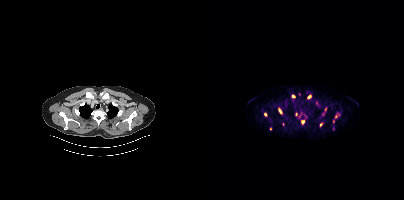
modality: PSMA PET/CT | tracer: 18F-PSMA | view: axial
Coordinates are pixels of the whole 404×200 image, on the PET (right) panel. (showing 8 of 14 foci) PSMA-avid tumor lesion bounding boxes (x0,y0,x1,y1): [307,95,311,99], [279,108,281,113]. Small PSMA-avid foci (2 to 4 PET voxels across) near (center x, center y): (302, 121), (293, 96), (321, 124), (265, 114), (336, 116), (325, 109).